A rectangle over the head was blacked out to remove identifiable facial features. Paired axial CT (left) and PSMA PET (right), 18F-PSMA tracer. PET matrix 200×200, 4.1 mm in-plane voxel size.
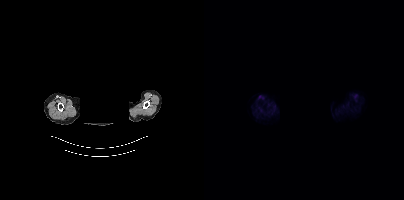
Negative for PSMA-avid disease on this slice.